modality: PSMA PET/CT | tracer: 18F | view: axial
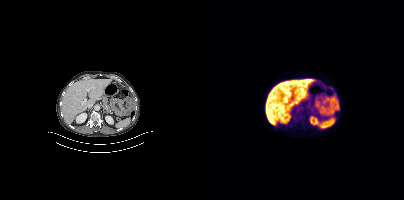
No PSMA-avid tumor lesions on this slice.